Technique: Left: CT. Right: PSMA PET, same axial level, [18F]PSMA-1007 tracer.
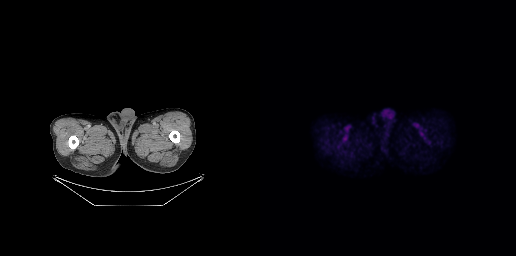
Findings: No tumor lesions annotated on this slice.